Left: CT. Right: PSMA PET, same axial level, [18F]PSMA-1007 tracer. Acquired on Siemens Biograph mCT Flow 20. PET matrix 200×200, 4.1 mm in-plane voxel size.
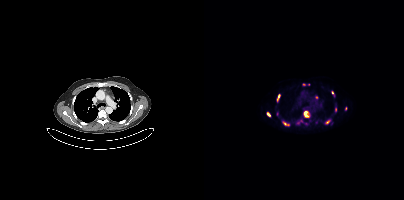
Coordinates are pixels of the whole 404×200 image, on the PET (right) panel. PSMA-avid tumor lesion bounding boxes (partial; 3 more foci not listed):
| # | x0 | y0 | x1 | y1 |
|---|---|---|---|---|
| 1 | 304 | 112 | 310 | 117 |
| 2 | 325 | 120 | 330 | 124 |
| 3 | 277 | 94 | 279 | 101 |
| 4 | 335 | 107 | 336 | 111 |
Small PSMA-avid foci (2 to 4 PET voxels across) near (center x, center y): (268, 114); (277, 113); (316, 97); (346, 108); (304, 84); (332, 92); (285, 123); (305, 123).